Left: CT. Right: PSMA PET, same axial level, 68Ga-PSMA tracer. Slice 37 of 299.
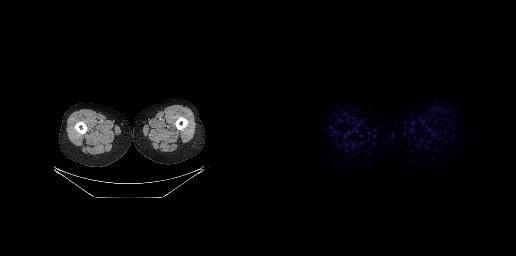
No PSMA-avid tumor lesions on this slice.